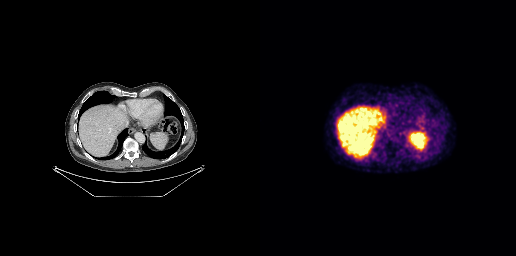
No PSMA-avid tumor lesions on this slice. Left: CT. Right: PSMA PET, same axial level, 68Ga-PSMA tracer. PET matrix 256×256, 2.7 mm in-plane voxel size.